Technique: Left: CT. Right: PSMA PET, same axial level, 18F tracer. acquired on Siemens Biograph mCT Flow 20. slice 190 of 409.
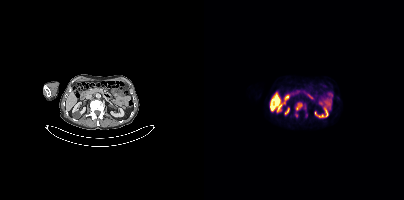
Findings: Coordinates are pixels of the whole 404×200 image, on the PET (right) panel. (showing 1 of 2 foci) PSMA-avid tumor lesion bounding box (x0,y0,x1,y1): [296,103,302,110].